Technique: Paired axial CT (left) and PSMA PET (right), 18F-PSMA tracer. PET matrix 200×200, 4.1 mm in-plane voxel size.
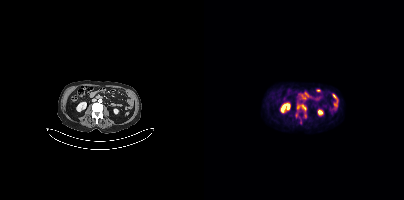
Findings: Coordinates are pixels of the whole 404×200 image, on the PET (right) panel. PSMA-avid tumor lesion bounding box (x0, y0)-(x1, y1): (297, 104)-(306, 111). Small PSMA-avid foci (2 to 4 PET voxels across) near (center x, center y): (305, 115); (296, 115).